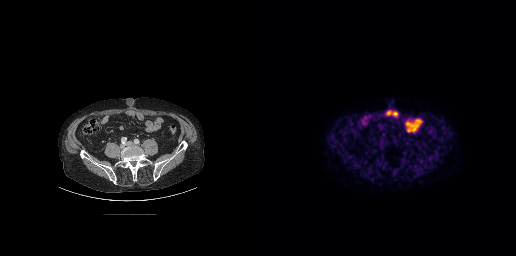
Two-panel axial: CT | PSMA PET, 18F-PSMA tracer. Slice position z = -552 mm. Negative for PSMA-avid disease on this slice.